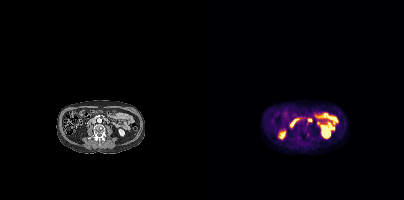
{"modality":"PSMA PET/CT","view":"axial","tracer":"[18F]PSMA-1007","image_size":[404,200],"boxes_on":"pet_panel","coord_format":"x0,y0,x1,y1","psma_avid_lesions":false}